modality: PSMA PET/CT | tracer: 18F | view: axial
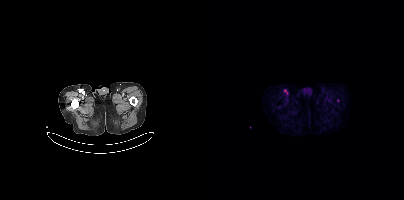
Coordinates are pixels of the whole 404×200 image, on the PET (right) panel. PSMA-avid tumor lesion bounding box (x1, y1, x2, y2): x1=284 y1=89 x2=287 y2=94. Small PSMA-avid focus (2 to 4 PET voxels across) near (center x, center y): (338, 100).